Paired axial CT (left) and PSMA PET (right), 18F-PSMA tracer. Privacy masking over the head, with the pixels inside a rectangle set to black.
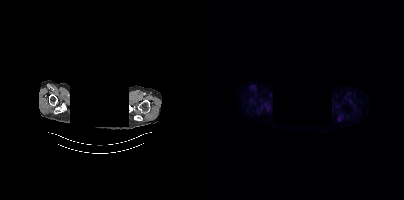
Coordinates are pixels of the whole 404×200 image, on the PET (right) panel. Small PSMA-avid focus (2 to 4 PET voxels across) near (center x, center y): (339, 119).